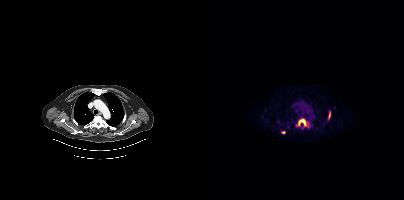
Coordinates are pixels of the whole 404×200 image, on the PET (right) panel. PSMA-avid tumor lesion bounding boxes:
| # | x0 | y0 | x1 | y1 |
|---|---|---|---|---|
| 1 | 296 | 119 | 309 | 129 |
| 2 | 328 | 111 | 330 | 119 |
| 3 | 281 | 131 | 285 | 133 |
Small PSMA-avid focus (2 to 4 PET voxels across) near (center x, center y): (287, 127).
Two-panel axial: CT | PSMA PET, [18F]PSMA-1007 tracer.